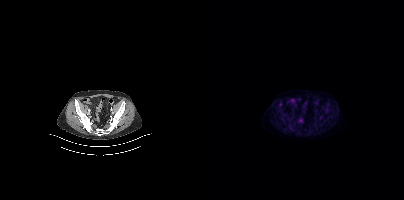
Findings: No tumor lesions annotated on this slice.
- Two-panel axial: CT | PSMA PET, [18F]PSMA-1007 tracer
- acquired on Siemens Biograph mCT Flow 20